- Paired axial CT (left) and PSMA PET (right), 18F-PSMA tracer
- acquired on Siemens Biograph mCT Flow 20
- PET matrix 200×200, 4.1 mm in-plane voxel size
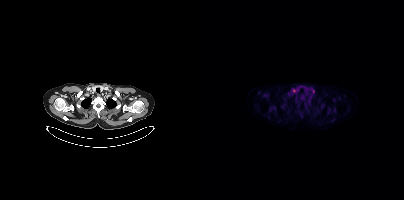
Findings: Coordinates are pixels of the whole 404×200 image, on the PET (right) panel. (showing 2 of 3 foci) PSMA-avid tumor lesion bounding box (x1, y1, x2, y2): x1=312 y1=89 x2=314 y2=93. Small PSMA-avid focus (2 to 4 PET voxels across) near (center x, center y): (293, 90).